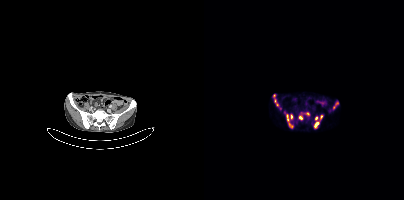
Paired axial CT (left) and PSMA PET (right), [68Ga]Ga-PSMA-11 tracer. Slice position z = -1019 mm.
Coordinates are pixels of the whole 404×200 image, on the PET (right) panel. PSMA-avid tumor lesion bounding boxes:
| # | x0 | y0 | x1 | y1 |
|---|---|---|---|---|
| 1 | 274 | 99 | 278 | 106 |
| 2 | 314 | 122 | 318 | 127 |
| 3 | 287 | 115 | 289 | 121 |
| 4 | 288 | 124 | 292 | 126 |
Small PSMA-avid foci (2 to 4 PET voxels across) near (center x, center y): (300, 117); (274, 95); (291, 116); (316, 118); (333, 107); (308, 113); (335, 103); (321, 116).